modality: PSMA PET/CT | tracer: [68Ga]Ga-PSMA-11 | view: axial | PET matrix: 168×168
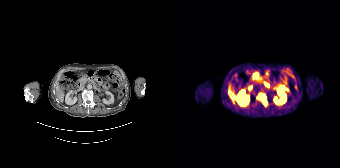
Coordinates are pixels of the whole 340×168 image, on the PET (right) panel. PSMA-avid tumor lesion bounding box (x0, y0)-(x1, y1): (257, 93)-(266, 105).